Two-panel axial: CT | PSMA PET, 18F-PSMA tracer. Slice position z = -702 mm.
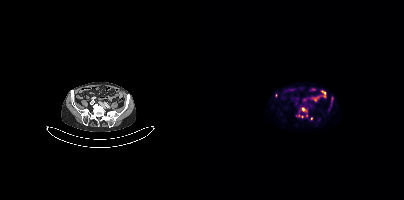
Coordinates are pixels of the whole 404×200 image, on the PET (right) panel. (showing 4 of 6 foci) PSMA-avid tumor lesion bounding box (x1, y1, x2, y2): x1=302 y1=107 x2=306 y2=111. Small PSMA-avid foci (2 to 4 PET voxels across) near (center x, center y): (276, 95) | (306, 115) | (311, 118).